Two-panel axial: CT | PSMA PET, [18F]PSMA-1007 tracer. Acquired on GE Discovery 690. PET matrix 256×256, 2.7 mm in-plane voxel size.
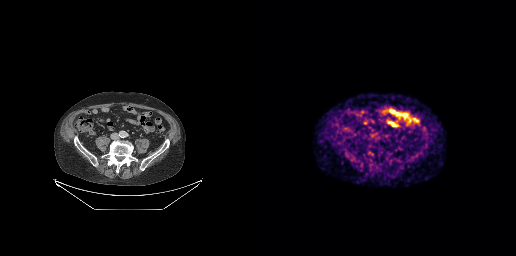
Negative for PSMA-avid disease on this slice.